- Two-panel axial: CT | PSMA PET, [18F]PSMA-1007 tracer
- PET matrix 200×200, 4.1 mm in-plane voxel size
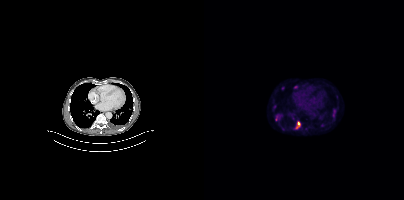
Findings: Coordinates are pixels of the whole 404×200 image, on the PET (right) panel. PSMA-avid tumor lesion bounding boxes (x0,y0,x1,y1): [275,114,281,120], [296,121,300,128], [333,109,336,113]. Small PSMA-avid foci (2 to 4 PET voxels across) near (center x, center y): (283, 88), (322, 124), (295, 86), (273, 106).